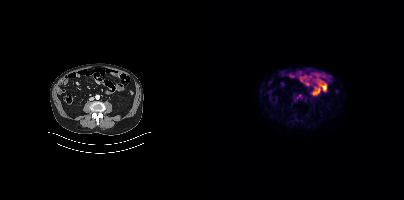
modality: PSMA PET/CT | tracer: [18F]PSMA-1007 | view: axial | PET matrix: 200×200
Only PSMA-avid lesion pieces thinner than 2 PET voxels on this slice (not listed).